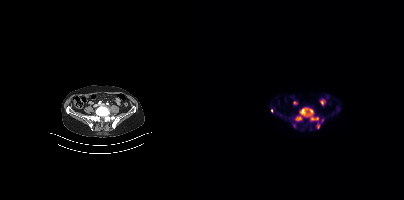
Coordinates are pixels of the whole 404×200 image, on the PET (right) panel. PSMA-avid tumor lesion bounding boxes (x1, y1, x2, y2): x1=292 y1=108 x2=318 y2=128 / x1=316 y1=123 x2=319 y2=128. Small PSMA-avid foci (2 to 4 PET voxels across) near (center x, center y): (271, 110) / (322, 120).
modality: PSMA PET/CT | tracer: 18F-PSMA | view: axial